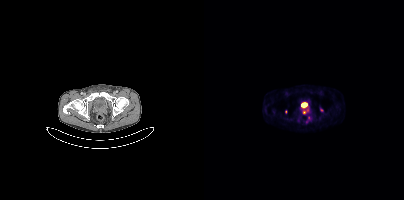
{"modality":"PSMA PET/CT","view":"axial","tracer":"68Ga-PSMA","image_size":[404,200],"boxes_on":"pet_panel","coord_format":"x0,y0,x1,y1","lesion_bboxes":[[303,109,309,113]],"small_foci_centers":[[309,117],[321,110],[285,111],[306,121]]}